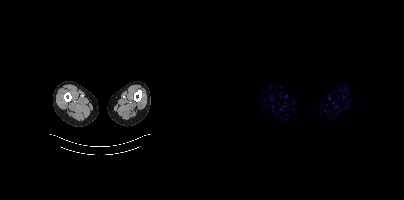
This slice has no annotated PSMA-avid lesion. Left: CT. Right: PSMA PET, same axial level, 18F-PSMA tracer.